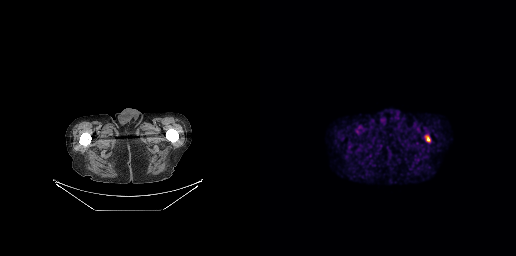
Coordinates are pixels of the whole 516×256 image, on the PET (right) panel. Small PSMA-avid focus (2 to 4 PET voxels across) near (center x, center y): (428, 138).